modality: PSMA PET/CT | tracer: 68Ga-PSMA | view: axial
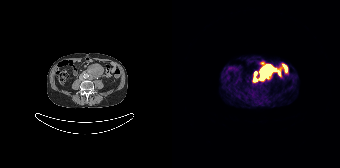
Coordinates are pixels of the whole 340×168 image, on the PET (right) panel. PSMA-avid tumor lesion bounding boxes (x0,y0,x1,y1): [260,65,274,77] [254,77,256,81]. Small PSMA-avid foci (2 to 4 PET voxels across) near (center x, center y): (261, 77) (255, 73).